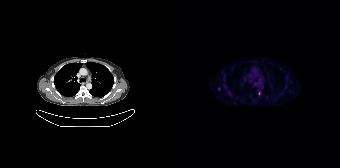
Findings: Coordinates are pixels of the whole 340×168 image, on the PET (right) panel. (showing 2 of 3 foci) Small PSMA-avid foci (2 to 4 PET voxels across) near (center x, center y): (219, 88); (259, 93).
Technique: Paired axial CT (left) and PSMA PET (right), 18F-PSMA tracer. slice position z = 1858 mm. PET matrix 168×168, 4.1 mm in-plane voxel size.